modality: PSMA PET/CT | tracer: [68Ga]Ga-PSMA-11 | view: axial | PET matrix: 168×168
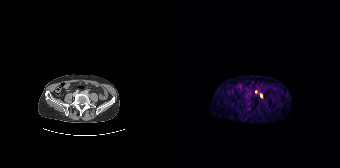
Coordinates are pixels of the whole 340×168 image, on the PET (right) panel. (showing 1 of 2 foci) Small PSMA-avid focus (2 to 4 PET voxels across) near (center x, center y): (261, 95).